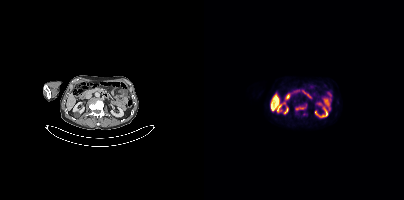
Coordinates are pixels of the whole 404×200 image, on the PET (right) panel. PSMA-avid tumor lesion bounding box (x0,y0,x1,y1): [296,107,303,109].